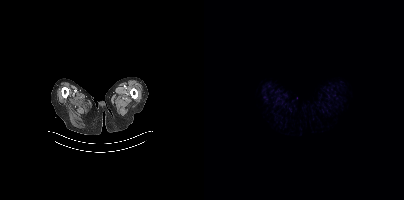
Findings: This slice has no annotated PSMA-avid lesion.
Technique: Paired axial CT (left) and PSMA PET (right), [18F]PSMA-1007 tracer.